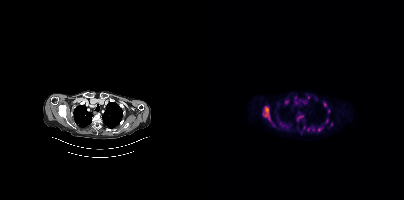
Left: CT. Right: PSMA PET, same axial level, [18F]PSMA-1007 tracer. Acquired on Siemens Biograph mCT Flow 20. Coordinates are pixels of the whole 404×200 image, on the PET (right) panel. (showing 12 of 14 foci) PSMA-avid tumor lesion bounding boxes (x1, y1, x2, y2): x1=263 y1=106 x2=270 y2=120 | x1=285 y1=99 x2=289 y2=104 | x1=325 y1=118 x2=328 y2=123 | x1=319 y1=127 x2=322 y2=131. Small PSMA-avid foci (2 to 4 PET voxels across) near (center x, center y): (308, 129) | (325, 104) | (304, 127) | (313, 129) | (331, 124) | (284, 123) | (308, 97) | (300, 116).